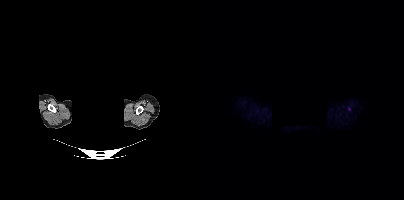
{"modality":"PSMA PET/CT","view":"axial","tracer":"18F","image_size":[404,200],"boxes_on":"pet_panel","coord_format":"x0,y0,x1,y1","de-identification":"facial region redacted","lesion_bboxes":[],"small_foci_centers":[[349,108]]}